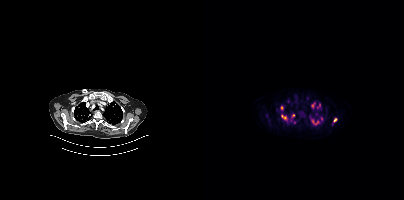
Technique: Paired axial CT (left) and PSMA PET (right), [18F]PSMA-1007 tracer. acquired on Siemens Biograph mCT Flow 20. slice position z = -412 mm. PET matrix 200×200, 4.1 mm in-plane voxel size.
Findings: Coordinates are pixels of the whole 404×200 image, on the PET (right) panel. (showing 11 of 12 foci) PSMA-avid tumor lesion bounding boxes (x0, y0)-(x1, y1): (311, 119)-(319, 124) | (317, 103)-(320, 108) | (311, 103)-(315, 107). Small PSMA-avid foci (2 to 4 PET voxels across) near (center x, center y): (291, 119) | (335, 119) | (282, 107) | (293, 115) | (285, 118) | (294, 122) | (321, 118) | (281, 115).